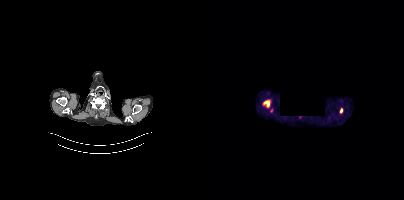
Paired axial CT (left) and PSMA PET (right), 18F tracer. Acquired on Siemens Biograph mCT Flow 20. Slice 322 of 367. Part of this slice was blanked for de-identification. No PSMA-avid tumor lesions on this slice.